modality: PSMA PET/CT | tracer: 18F-PSMA | view: axial
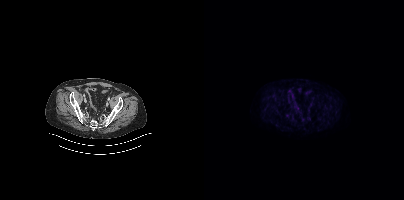
No PSMA-avid tumor lesions on this slice.